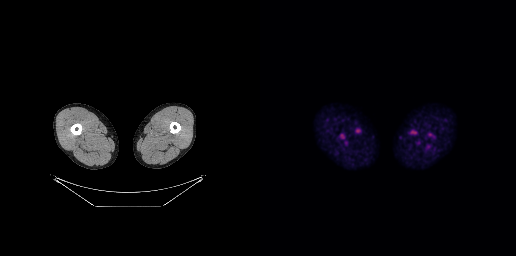
- Left: CT. Right: PSMA PET, same axial level, 18F-PSMA tracer
- acquired on GE Discovery 690
- slice 19 of 299
- PET matrix 256×256, 2.7 mm in-plane voxel size
Findings: No PSMA-avid tumor lesions on this slice.